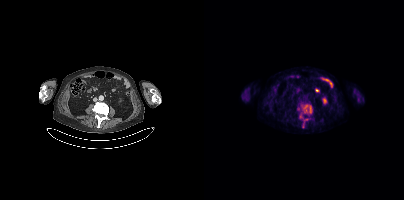
{"modality":"PSMA PET/CT","view":"axial","tracer":"18F","image_size":[404,200],"boxes_on":"pet_panel","coord_format":"x0,y0,x1,y1","partial":true,"lesion_bboxes":[[301,104,312,113],[304,119,308,122],[300,114,302,118]],"small_foci_centers":[[298,108]]}